modality: PSMA PET/CT | tracer: 68Ga | view: axial | PET matrix: 168×168
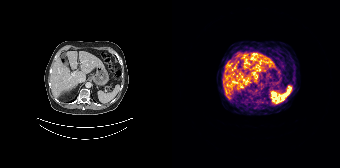
This slice has no annotated PSMA-avid lesion.